Left: CT. Right: PSMA PET, same axial level, 68Ga tracer. Slice position z = -1168 mm.
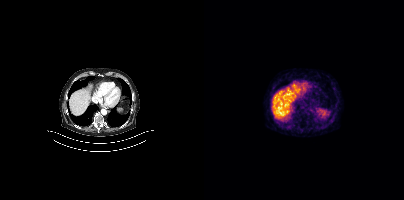
This slice has no annotated PSMA-avid lesion.